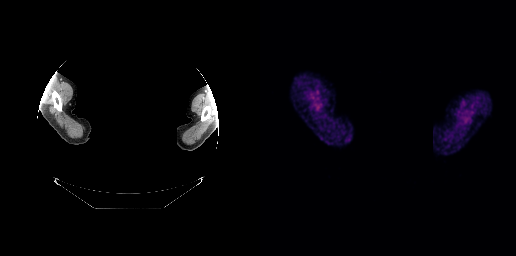
- Paired axial CT (left) and PSMA PET (right), 18F tracer
- slice 241 of 263
- PET matrix 256×256, 2.7 mm in-plane voxel size
- any black rectangle over the head is a privacy mask, not anatomy
Findings: No tumor lesions annotated on this slice.